Two-panel axial: CT | PSMA PET, 18F tracer. Acquired on Siemens Biograph mCT Flow 20. Slice 237 of 417. PET matrix 200×200, 4.1 mm in-plane voxel size.
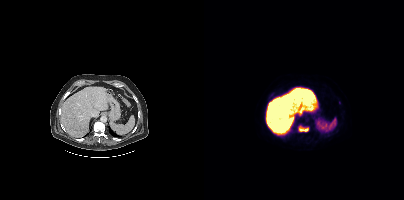
Coordinates are pixels of the whole 404×200 image, on the PET (right) panel. PSMA-avid tumor lesion bounding boxes (partial; 1 more focus not listed):
| # | x0 | y0 | x1 | y1 |
|---|---|---|---|---|
| 1 | 299 | 126 | 308 | 131 |